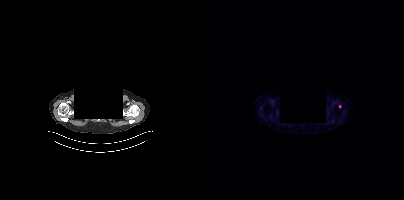
{"modality":"PSMA PET/CT","view":"axial","tracer":"18F-PSMA","image_size":[404,200],"boxes_on":"pet_panel","coord_format":"x0,y0,x1,y1","lesion_bboxes":[],"small_foci_centers":[[339,106]],"deidentification":"privacy mask over head"}